modality: PSMA PET/CT | tracer: [18F]PSMA-1007 | view: axial | PET matrix: 200×200
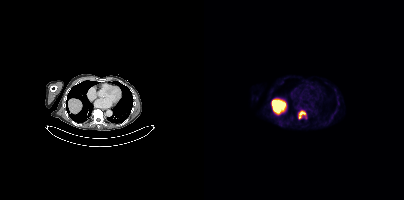
Coordinates are pixels of the whole 404×200 image, on the PET (right) panel. PSMA-avid tumor lesion bounding box (x1, y1, x2, y2): x1=298 y1=110 x2=306 y2=119.